- Left: CT. Right: PSMA PET, same axial level, 18F tracer
- PET matrix 200×200, 4.1 mm in-plane voxel size
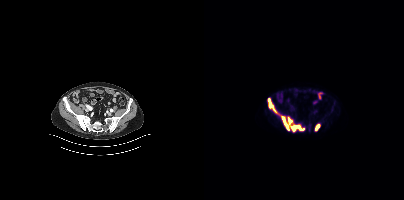
Findings: Coordinates are pixels of the whole 404×200 image, on the PET (right) panel. PSMA-avid tumor lesion bounding boxes (x0, y0)-(x1, y1): (268, 98)-(304, 131) | (315, 124)-(319, 130).